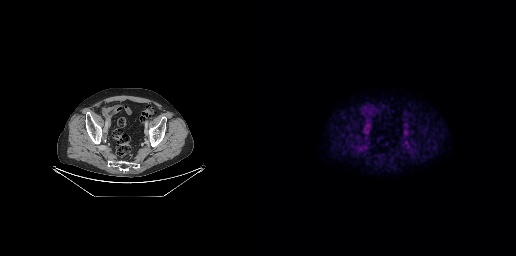
No PSMA-avid tumor lesions on this slice.